- Left: CT. Right: PSMA PET, same axial level, 18F tracer
- acquired on Siemens Biograph mCT Flow 20
- PET matrix 200×200, 4.1 mm in-plane voxel size
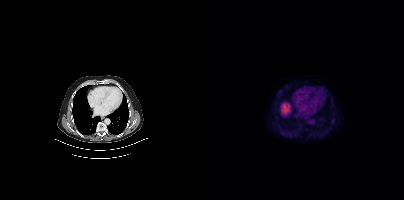
Findings: Negative for PSMA-avid disease on this slice.